Technique: Left: CT. Right: PSMA PET, same axial level, 18F tracer. acquired on Siemens Biograph mCT Flow 20. slice position z = -1077 mm.
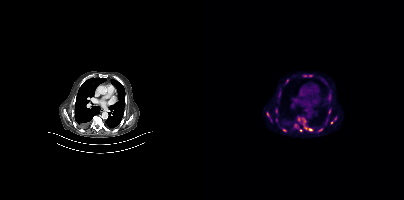
Findings: Coordinates are pixels of the whole 404×200 image, on the PET (right) panel. (showing 11 of 13 foci) PSMA-avid tumor lesion bounding boxes (x0,y0,x1,y1): [298,118,312,131], [294,124,302,131], [266,112,272,121], [331,117,336,124], [328,109,330,113]. Small PSMA-avid foci (2 to 4 PET voxels across) near (center x, center y): (284, 130), (330, 95), (305, 75), (320, 130), (287, 80), (309, 75).